- Left: CT. Right: PSMA PET, same axial level, 18F tracer
- acquired on GE Discovery 690
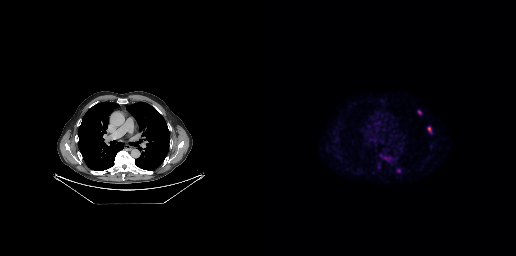
Findings: Coordinates are pixels of the whole 516×256 image, on the PET (right) panel. (showing 2 of 3 foci) PSMA-avid tumor lesion bounding box (x0, y0)-(x1, y1): (427, 126)-(431, 132). Small PSMA-avid focus (2 to 4 PET voxels across) near (center x, center y): (419, 112).